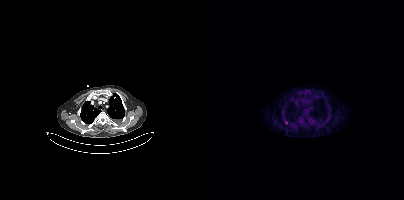
Findings: Coordinates are pixels of the whole 404×200 image, on the PET (right) panel. PSMA-avid tumor lesion bounding box (x0,y0,x1,y1): [285,120,287,124].
- Two-panel axial: CT | PSMA PET, 18F-PSMA tracer
- slice position z = -1028 mm
- PET matrix 200×200, 4.1 mm in-plane voxel size